modality: PSMA PET/CT | tracer: 68Ga-PSMA | view: axial | PET matrix: 168×168
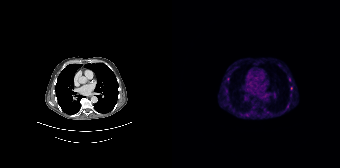
Coordinates are pixels of the whole 340×168 image, on the PET (right) panel. (showing 3 of 4 foci) Small PSMA-avid foci (2 to 4 PET voxels across) near (center x, center y): (291, 88) (287, 106) (289, 79).